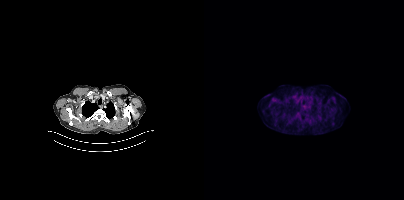
{"image_size":[404,200],"boxes_on":"pet_panel","coord_format":"x0,y0,x1,y1","psma_avid_lesions":false,"modality":"PSMA PET/CT","view":"axial","tracer":"[18F]PSMA-1007"}